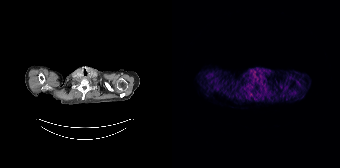
This slice has no annotated PSMA-avid lesion.